Technique: Paired axial CT (left) and PSMA PET (right), 18F-PSMA tracer. acquired on Siemens Biograph mCT Flow 20. slice position z = -44 mm.
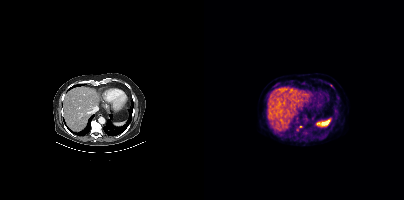
Findings: Coordinates are pixels of the whole 404×200 image, on the PET (right) panel. Small PSMA-avid foci (2 to 4 PET voxels across) near (center x, center y): (331, 85) / (300, 126).